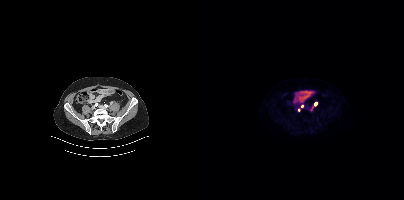
Coordinates are pixels of the whole 404×200 image, on the PET (right) panel. (showing 3 of 4 foci) PSMA-avid tumor lesion bounding box (x1, y1, x2, y2): x1=314 y1=101 x2=318 y2=106. Small PSMA-avid foci (2 to 4 PET voxels across) near (center x, center y): (302, 106) / (298, 110).
modality: PSMA PET/CT | tracer: [18F]PSMA-1007 | view: axial